Paired axial CT (left) and PSMA PET (right), 18F-PSMA tracer. Slice position z = -1450 mm. PET matrix 200×200, 4.1 mm in-plane voxel size.
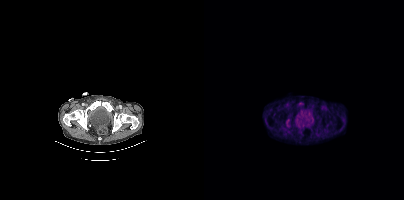
Coordinates are pixels of the whole 404×200 image, on the PET (right) panel. PSMA-avid tumor lesion bounding boxes:
| # | x0 | y0 | x1 | y1 |
|---|---|---|---|---|
| 1 | 286 | 120 | 289 | 126 |